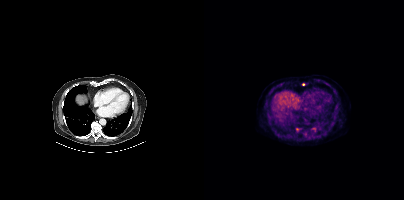
Coordinates are pixels of the whole 404×200 image, on the PET (right) panel. (showing 1 of 2 foci) Small PSMA-avid focus (2 to 4 PET voxels across) near (center x, center y): (303, 84).